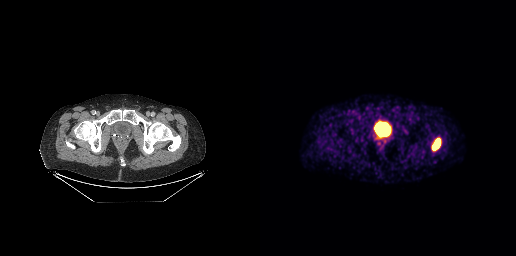
{"image_size":[516,256],"boxes_on":"pet_panel","coord_format":"x0,y0,x1,y1","lesion_bboxes":[[432,138,440,150]],"modality":"PSMA PET/CT","view":"axial","tracer":"68Ga"}